Left: CT. Right: PSMA PET, same axial level, 18F-PSMA tracer.
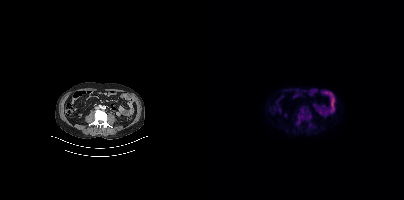
Coordinates are pixels of the whole 404×200 image, on the PET (right) panel. PSMA-avid tumor lesion bounding boxes:
| # | x0 | y0 | x1 | y1 |
|---|---|---|---|---|
| 1 | 298 | 116 | 299 | 122 |
| 2 | 302 | 108 | 303 | 113 |
Small PSMA-avid foci (2 to 4 PET voxels across) near (center x, center y): (309, 116); (302, 116).